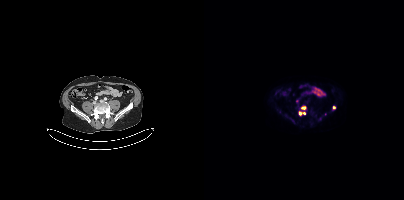
Findings: Coordinates are pixels of the whole 404×200 image, on the PET (right) panel. (showing 5 of 6 foci) PSMA-avid tumor lesion bounding boxes (x1, y1, x2, y2): x1=299 y1=111 x2=305 y2=115 / x1=301 y1=106 x2=306 y2=109. Small PSMA-avid foci (2 to 4 PET voxels across) near (center x, center y): (334, 107) / (297, 101) / (293, 120).
- Paired axial CT (left) and PSMA PET (right), [18F]PSMA-1007 tracer